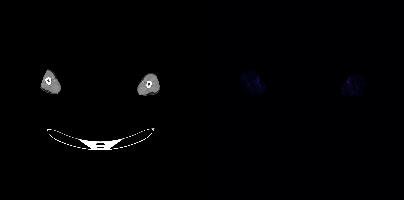
No tumor lesions annotated on this slice. Any black rectangle over the head is a privacy mask, not anatomy. Two-panel axial: CT | PSMA PET, 18F-PSMA tracer. PET matrix 200×200, 4.1 mm in-plane voxel size.